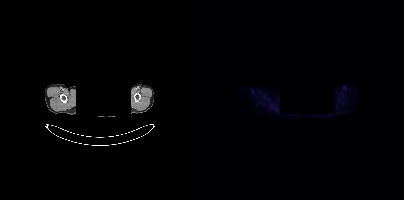
- Two-panel axial: CT | PSMA PET, [18F]PSMA-1007 tracer
- slice position z = -1086 mm
- PET matrix 200×200, 4.1 mm in-plane voxel size
- a rectangle over the head was blacked out to remove identifiable facial features
Findings: This slice has no annotated PSMA-avid lesion.